A rectangle over the head was blacked out to remove identifiable facial features. Left: CT. Right: PSMA PET, same axial level, 18F tracer. Slice position z = -466 mm.
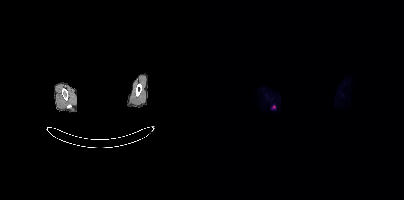
Coordinates are pixels of the whole 404×200 image, on the PET (right) panel. Small PSMA-avid focus (2 to 4 PET voxels across) near (center x, center y): (273, 107).